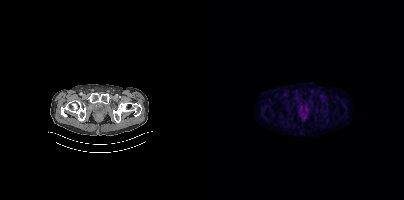
Negative for PSMA-avid disease on this slice.